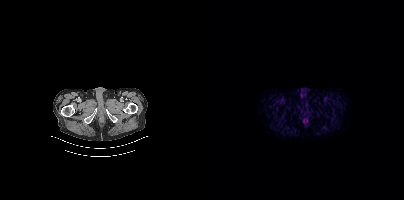
modality: PSMA PET/CT | tracer: [18F]PSMA-1007 | view: axial
No PSMA-avid tumor lesions on this slice.